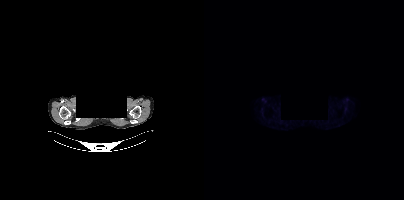
This slice has no annotated PSMA-avid lesion. The head region is masked for de-identification. Two-panel axial: CT | PSMA PET, 18F-PSMA tracer. PET matrix 200×200, 4.1 mm in-plane voxel size.